- Two-panel axial: CT | PSMA PET, 68Ga tracer
- acquired on Siemens Biograph 64-4R TruePoint
- PET matrix 168×168, 4.1 mm in-plane voxel size
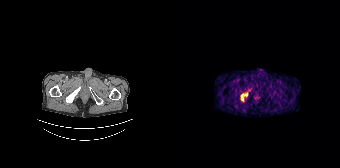
Findings: Coordinates are pixels of the whole 340×168 image, on the PET (right) panel. PSMA-avid tumor lesion bounding box (x0, y0)-(x1, y1): (241, 93)-(247, 100).